The face region was removed for patient privacy by blanking a rectangle over the head. Left: CT. Right: PSMA PET, same axial level, [18F]PSMA-1007 tracer. Acquired on Siemens Biograph mCT Flow 20. Slice position z = -292 mm.
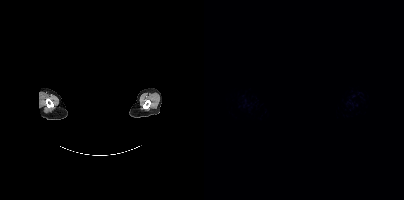
Negative for PSMA-avid disease on this slice.